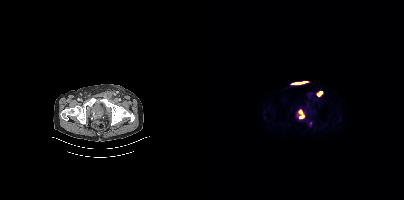
Coordinates are pixels of the whole 404×200 image, on the PET (right) panel. PSMA-avid tumor lesion bounding boxes (x1, y1, x2, y2): x1=299 y1=110 x2=304 y2=118 | x1=317 y1=91 x2=322 y2=96. Left: CT. Right: PSMA PET, same axial level, 18F tracer. PET matrix 200×200, 4.1 mm in-plane voxel size.